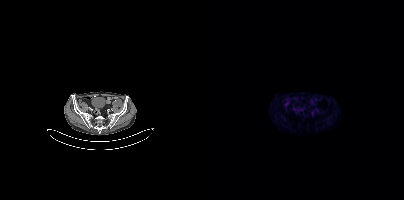
This slice has no annotated PSMA-avid lesion.
modality: PSMA PET/CT | tracer: [18F]PSMA-1007 | view: axial | PET matrix: 200×200